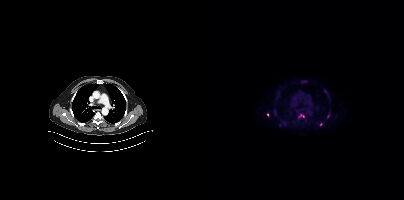
Coordinates are pixels of the whole 404×200 image, on the PET (right) panel. (showing 2 of 4 foci) Small PSMA-avid foci (2 to 4 PET voxels across) near (center x, center y): (321, 125), (267, 115).